Paired axial CT (left) and PSMA PET (right), [18F]PSMA-1007 tracer. Slice 87 of 427. PET matrix 200×200, 4.1 mm in-plane voxel size.
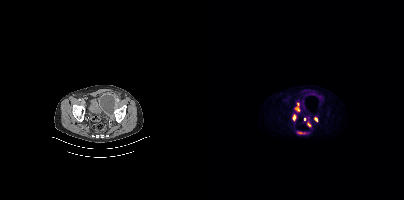
Coordinates are pixels of the whole 404×200 image, on the PET (right) panel. PSMA-avid tumor lesion bounding boxes:
| # | x0 | y0 | x1 | y1 |
|---|---|---|---|---|
| 1 | 295 | 107 | 299 | 111 |
| 2 | 293 | 114 | 295 | 120 |
Small PSMA-avid foci (2 to 4 PET voxels across) near (center x, center y): (316, 119); (309, 124); (297, 104); (304, 118).